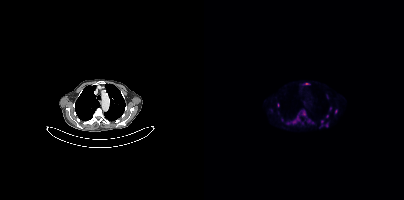
Findings: Coordinates are pixels of the whole 404×200 image, on the PET (right) panel. (showing 8 of 12 foci) PSMA-avid tumor lesion bounding box (x0,y0,x1,y1): [303,111,305,115]. Small PSMA-avid foci (2 to 4 PET voxels across) near (center x, center y): (294, 121), (306, 83), (322, 121), (326, 125), (335, 111), (327, 116), (297, 118).
Technique: Paired axial CT (left) and PSMA PET (right), 18F tracer. acquired on Siemens Biograph mCT Flow 20. slice position z = -566 mm. PET matrix 200×200, 4.1 mm in-plane voxel size.